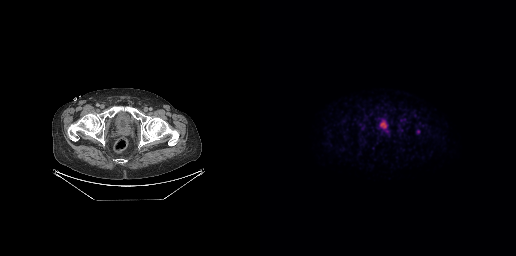
Coordinates are pixels of the whole 516×256 image, on the PET (right) panel. Small PSMA-avid focus (2 to 4 PET voxels across) near (center x, center y): (418, 131).